modality: PSMA PET/CT | tracer: 18F-PSMA | view: axial | PET matrix: 200×200
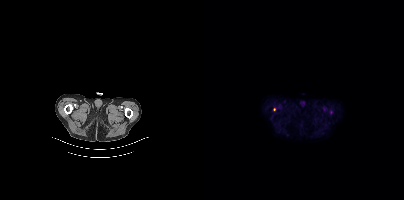
Coordinates are pixels of the whole 404×200 image, on the PET (right) panel. (showing 1 of 2 foci) Small PSMA-avid focus (2 to 4 PET voxels across) near (center x, center y): (274, 109).